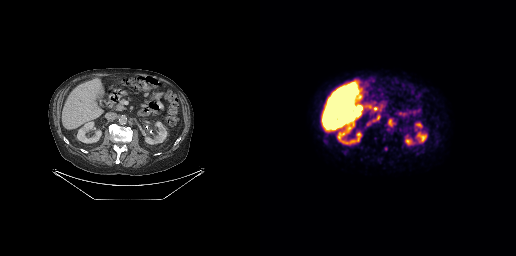
Findings: Coordinates are pixels of the whole 516×256 image, on the PET (right) panel. PSMA-avid tumor lesion bounding box (x0, y0)-(x1, y1): (388, 118)-(395, 126). Small PSMA-avid focus (2 to 4 PET voxels across) near (center x, center y): (385, 148).
Technique: Two-panel axial: CT | PSMA PET, 18F-PSMA tracer. acquired on GE Discovery 690. PET matrix 256×256, 2.7 mm in-plane voxel size.